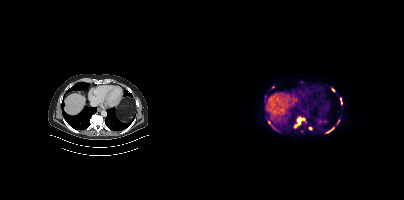
Coordinates are pixels of the whole 404×200 image, on the PET (right) panel. (showing 4 of 7 foci) PSMA-avid tumor lesion bounding box (x1, y1, x2, y2): x1=294 y1=118 x2=302 y2=127. Small PSMA-avid foci (2 to 4 PET voxels across) near (center x, center y): (333, 90) / (340, 99) / (341, 102).